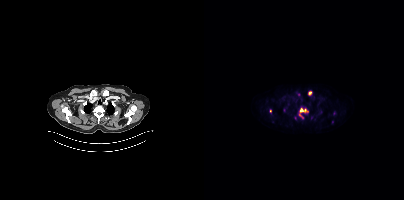
Technique: Two-panel axial: CT | PSMA PET, 18F-PSMA tracer. acquired on Siemens Biograph mCT Flow 20.
Findings: Coordinates are pixels of the whole 404×200 image, on the PET (right) panel. PSMA-avid tumor lesion bounding boxes (x1, y1, x2, y2): x1=299 y1=108 x2=308 y2=112 | x1=308 y1=91 x2=311 y2=95. Small PSMA-avid foci (2 to 4 PET voxels across) near (center x, center y): (300, 115) | (270, 111).